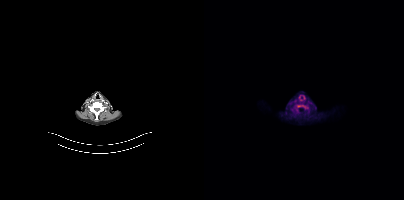
Coordinates are pixels of the whole 404×200 image, on the PET (right) panel. Small PSMA-avid focus (2 to 4 PET voxels across) near (center x, center y): (299, 105).